- Two-panel axial: CT | PSMA PET, [18F]PSMA-1007 tracer
- acquired on Siemens Biograph mCT Flow 20
- slice 234 of 454
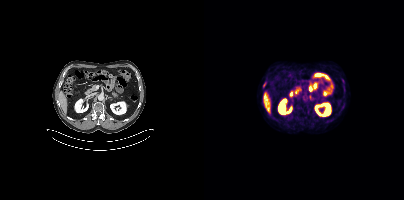
Findings: Coordinates are pixels of the whole 404×200 image, on the PET (right) panel. Small PSMA-avid focus (2 to 4 PET voxels across) near (center x, center y): (342, 80).